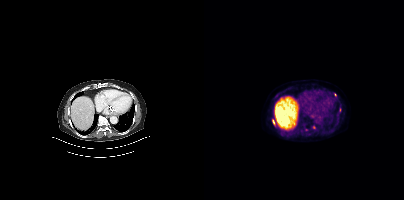
Coordinates are pixels of the whole 404×200 image, on the PET (right) panel. (showing 5 of 7 foci) PSMA-avid tumor lesion bounding box (x0, y0)-(x1, y1): (272, 120)-(274, 124). Small PSMA-avid foci (2 to 4 PET voxels across) near (center x, center y): (335, 94) / (276, 95) / (313, 127) / (306, 129).